Two-panel axial: CT | PSMA PET, [68Ga]Ga-PSMA-11 tracer. Acquired on Siemens Biograph 64-4R TruePoint. Slice 41 of 195.
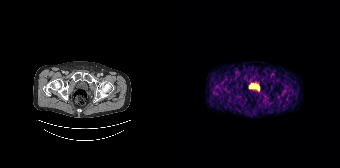
Negative for PSMA-avid disease on this slice.